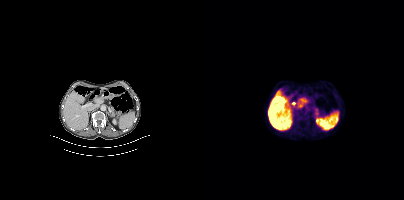
{"modality":"PSMA PET/CT","view":"axial","tracer":"[18F]PSMA-1007","image_size":[404,200],"boxes_on":"pet_panel","coord_format":"x0,y0,x1,y1","psma_avid_lesions":false}